Technique: Two-panel axial: CT | PSMA PET, [18F]PSMA-1007 tracer. slice 238 of 367.
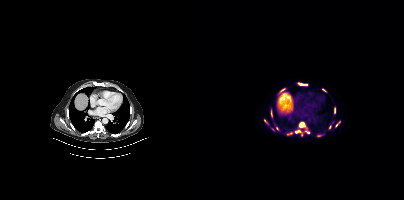
Findings: Coordinates are pixels of the whole 404×200 image, on the PET (right) panel. (showing 11 of 15 foci) PSMA-avid tumor lesion bounding boxes (x0,y0,x1,y1): [299,122,305,127], [295,130,300,133], [299,83,307,85], [335,121,340,126], [334,108,335,113], [305,131,309,133]. Small PSMA-avid foci (2 to 4 PET voxels across) near (center x, center y): (330, 127), (277, 128), (319, 135), (271, 114), (283, 89).